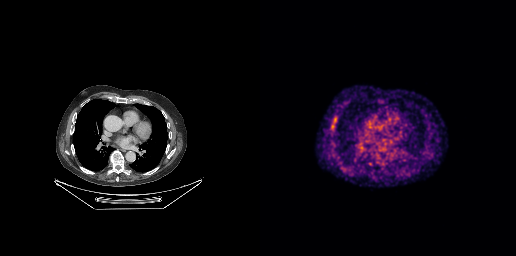
Coordinates are pixels of the whole 516×256 image, on the PET (right) panel. PSMA-avid tumor lesion bounding boxes (x0, y0)-(x1, y1): (331, 117)-(337, 128) | (341, 166)-(345, 171).
modality: PSMA PET/CT | tracer: 18F | view: axial | PET matrix: 256×256